Paired axial CT (left) and PSMA PET (right), 18F-PSMA tracer. Slice position z = -566 mm. PET matrix 200×200, 4.1 mm in-plane voxel size.
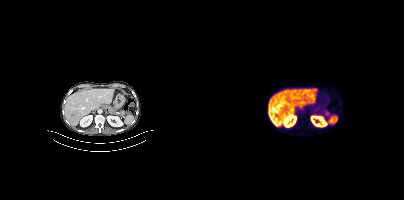
Negative for PSMA-avid disease on this slice.